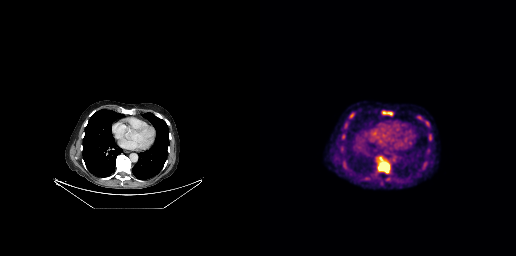
Paired axial CT (left) and PSMA PET (right), 18F tracer. Acquired on GE Discovery 690. Coordinates are pixels of the whole 516×256 image, on the PET (right) panel. PSMA-avid tumor lesion bounding boxes (x1, y1, x2, y2): x1=378 y1=157 x2=389 y2=172; x1=382 y1=111 x2=393 y2=115; x1=349 y1=112 x2=354 y2=118; x1=429 y1=134 x2=431 y2=140; x1=425 y1=121 x2=429 y2=125; x1=345 y1=122 x2=347 y2=126. Small PSMA-avid focus (2 to 4 PET voxels across) near (center x, center y): (343, 136).